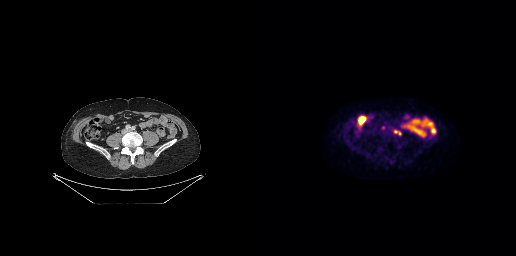
Technique: Two-panel axial: CT | PSMA PET, [18F]PSMA-1007 tracer. acquired on GE Discovery 690. slice 96 of 263. PET matrix 256×256, 2.7 mm in-plane voxel size.
Findings: Coordinates are pixels of the whole 516×256 image, on the PET (right) panel. Small PSMA-avid focus (2 to 4 PET voxels across) near (center x, center y): (395, 131).